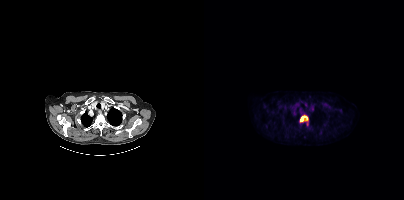
Two-panel axial: CT | PSMA PET, [18F]PSMA-1007 tracer. Acquired on Siemens Biograph mCT Flow 20. Slice position z = -432 mm. PET matrix 200×200, 4.1 mm in-plane voxel size.
Coordinates are pixels of the whole 404×200 image, on the PET (right) panel. PSMA-avid tumor lesion bounding boxes (partial; 1 more focus not listed):
| # | x0 | y0 | x1 | y1 |
|---|---|---|---|---|
| 1 | 300 | 115 | 308 | 122 |